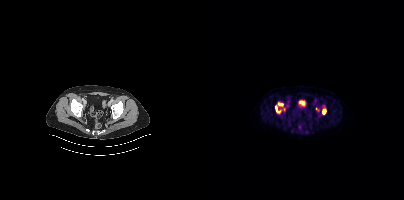
{"modality":"PSMA PET/CT","view":"axial","tracer":"18F","image_size":[404,200],"boxes_on":"pet_panel","coord_format":"x0,y0,x1,y1","partial":true,"lesion_bboxes":[[275,102,283,113],[322,109,326,114]]}